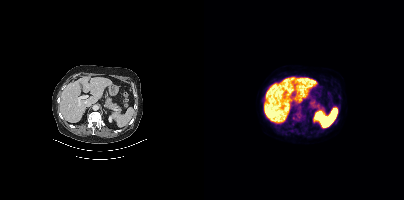
{"modality":"PSMA PET/CT","view":"axial","tracer":"[18F]PSMA-1007","image_size":[404,200],"boxes_on":"pet_panel","coord_format":"x0,y0,x1,y1","psma_avid_lesions":false}